- Paired axial CT (left) and PSMA PET (right), 18F tracer
- acquired on Siemens Biograph mCT Flow 20
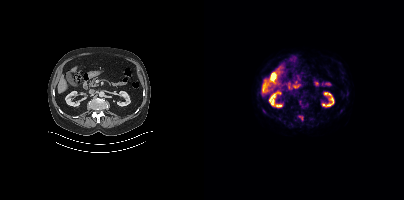
Findings: Only PSMA-avid lesion pieces thinner than 2 PET voxels on this slice (not listed).